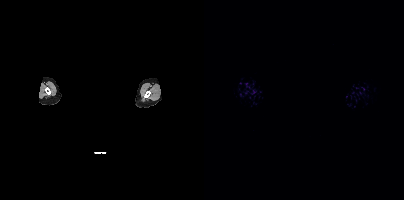
Negative for PSMA-avid disease on this slice. Paired axial CT (left) and PSMA PET (right), 18F tracer. Acquired on Siemens Biograph mCT Flow 20. PET matrix 200×200, 4.1 mm in-plane voxel size. De-identified by setting a box covering the face to black before release.